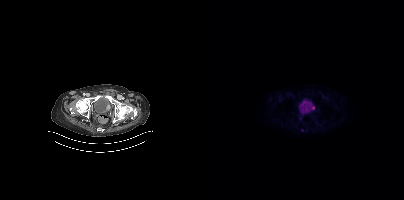
Findings: Coordinates are pixels of the whole 404×200 image, on the PET (right) panel. (showing 2 of 3 foci) Small PSMA-avid foci (2 to 4 PET voxels across) near (center x, center y): (312, 107) | (306, 130).
Technique: Two-panel axial: CT | PSMA PET, 18F tracer. slice position z = -966 mm. PET matrix 200×200, 4.1 mm in-plane voxel size.